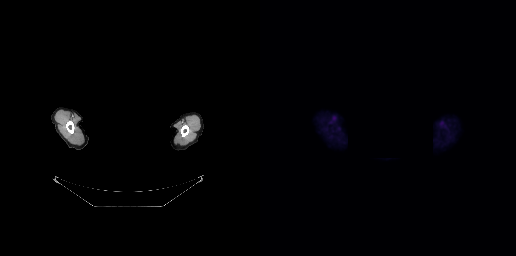
An anonymization step blacked out a rectangle over the head in this scan.
Negative for PSMA-avid disease on this slice.